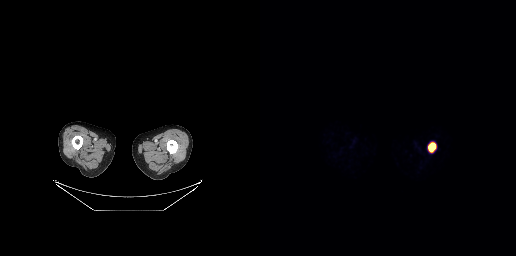
Findings: Coordinates are pixels of the whole 516×256 image, on the PET (right) panel. PSMA-avid tumor lesion bounding box (x0, y0)-(x1, y1): (429, 143)-(435, 151).
- Paired axial CT (left) and PSMA PET (right), [68Ga]Ga-PSMA-11 tracer
- PET matrix 256×256, 2.7 mm in-plane voxel size